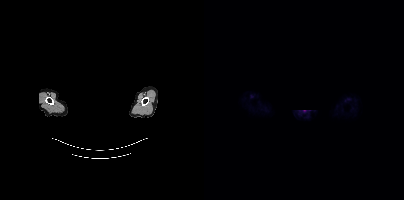
{"modality":"PSMA PET/CT","view":"axial","tracer":"68Ga-PSMA","image_size":[404,200],"boxes_on":"pet_panel","coord_format":"x0,y0,x1,y1","de-identification":"head region blacked out before release","lesion_bboxes":[],"small_foci_centers":[[304,110]]}